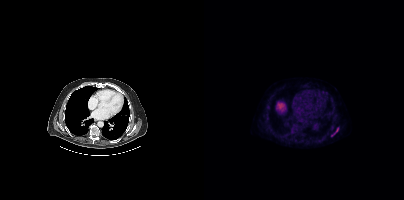
Coordinates are pixels of the whole 404×200 image, on the PET (right) panel. Small PSMA-avid focus (2 to 4 PET voxels across) near (center x, center y): (337, 130).